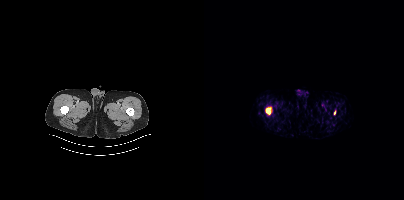
Left: CT. Right: PSMA PET, same axial level, 18F-PSMA tracer. PET matrix 200×200, 4.1 mm in-plane voxel size.
Coordinates are pixels of the whole 404×200 image, on the PET (right) panel. PSMA-avid tumor lesion bounding boxes (partial; 1 more focus not listed):
| # | x0 | y0 | x1 | y1 |
|---|---|---|---|---|
| 1 | 266 | 107 | 271 | 114 |